Technique: Left: CT. Right: PSMA PET, same axial level, 68Ga tracer. PET matrix 200×200, 4.1 mm in-plane voxel size.
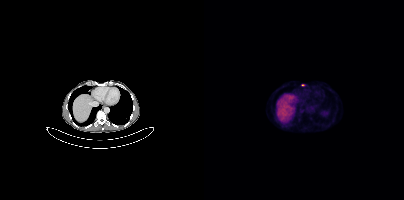
Findings: Only PSMA-avid lesion pieces thinner than 2 PET voxels on this slice (not listed).